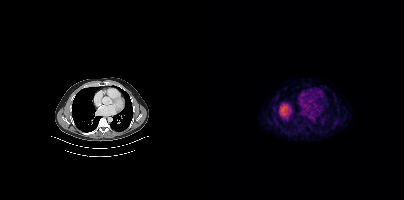
modality: PSMA PET/CT | tracer: 18F | view: axial | PET matrix: 200×200
This slice has no annotated PSMA-avid lesion.